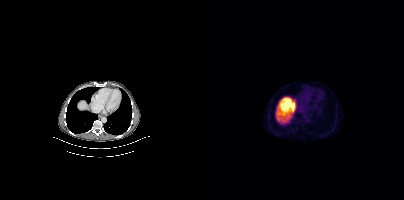
Negative for PSMA-avid disease on this slice.